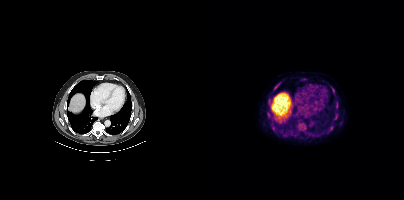
modality: PSMA PET/CT | tracer: 18F | view: axial
Coordinates are pixels of the whole 404×200 image, on the PET (right) panel. (showing 3 of 4 foci) PSMA-avid tumor lesion bounding boxes (x1, y1, x2, y2): x1=331 y1=87 x2=334 y2=92 | x1=276 y1=82 x2=280 y2=87. Small PSMA-avid focus (2 to 4 PET voxels across) near (center x, center y): (335, 118).